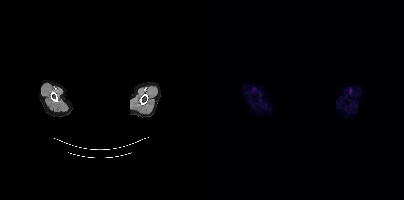
Technique: Paired axial CT (left) and PSMA PET (right), 18F tracer. acquired on Siemens Biograph mCT Flow 20. slice 415 of 454.
Note: An anonymization step blacked out a rectangle over the head in this scan.
Findings: Negative for PSMA-avid disease on this slice.